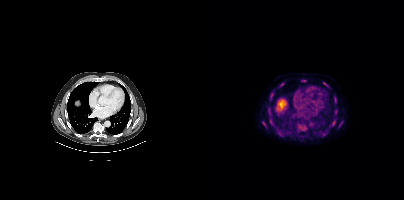
Coordinates are pixels of the whole 404×200 image, on the PET (right) panel. (showing 8 of 9 foci) PSMA-avid tumor lesion bounding boxes (x0, y0)-(x1, y1): (270, 94)-(272, 99); (331, 121)-(335, 125); (327, 84)-(330, 88); (339, 121)-(343, 125); (264, 124)-(267, 128); (302, 80)-(306, 81). Small PSMA-avid foci (2 to 4 PET voxels across) near (center x, center y): (282, 84); (269, 113).